Left: CT. Right: PSMA PET, same axial level, 18F tracer. PET matrix 200×200, 4.1 mm in-plane voxel size.
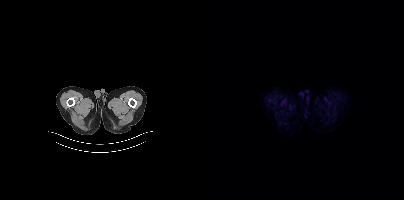
No PSMA-avid tumor lesions on this slice.